- Paired axial CT (left) and PSMA PET (right), [18F]PSMA-1007 tracer
- acquired on Siemens Biograph mCT Flow 20
- slice 66 of 401
- PET matrix 200×200, 4.1 mm in-plane voxel size
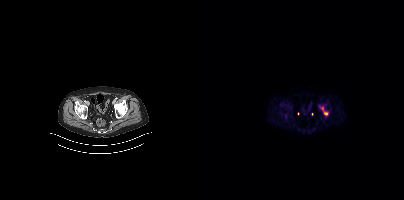
Findings: Coordinates are pixels of the whole 404×200 image, on the PET (right) panel. (showing 1 of 2 foci) PSMA-avid tumor lesion bounding box (x0,y0,x1,y1): [320,106,328,114].